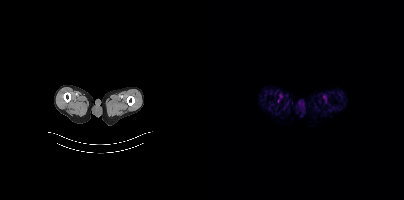
Two-panel axial: CT | PSMA PET, [18F]PSMA-1007 tracer. Slice position z = -1090 mm. No tumor lesions annotated on this slice.